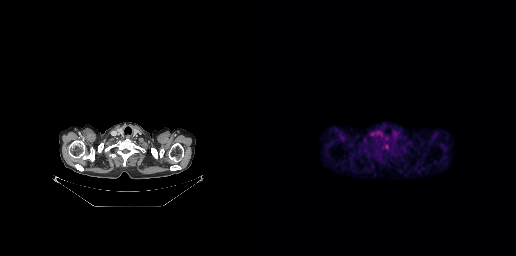
Technique: Two-panel axial: CT | PSMA PET, 18F-PSMA tracer. slice position z = -155 mm.
Findings: No PSMA-avid tumor lesions on this slice.